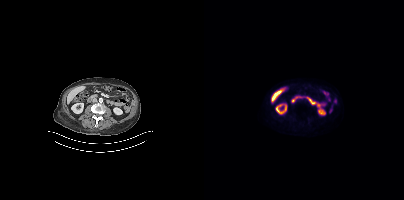
Technique: Two-panel axial: CT | PSMA PET, 18F-PSMA tracer. slice 151 of 383.
Findings: This slice has no annotated PSMA-avid lesion.